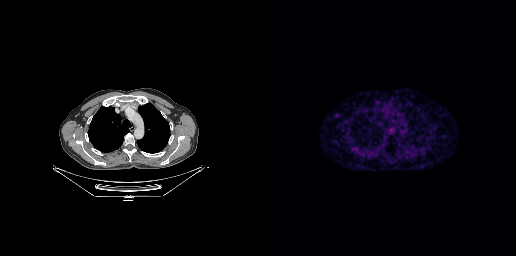
No PSMA-avid tumor lesions on this slice.